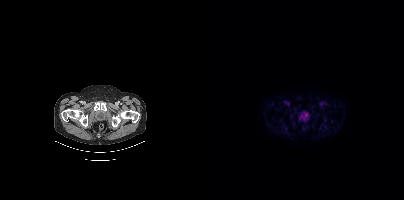
Negative for PSMA-avid disease on this slice.